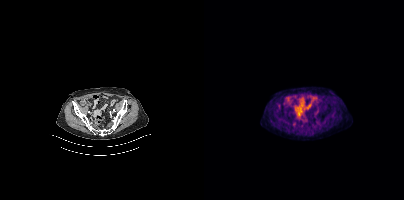
modality: PSMA PET/CT | tracer: [18F]PSMA-1007 | view: axial | PET matrix: 200×200
Negative for PSMA-avid disease on this slice.